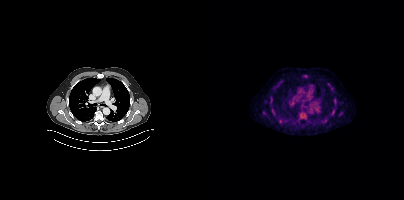
Coordinates are pixels of the whole 404×200 image, on the PET (right) panel. Small PSMA-avid foci (2 to 4 PET voxels across) near (center x, center y): (335, 100); (328, 83); (271, 97); (272, 109); (333, 111).